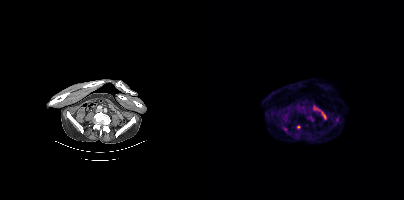
Coordinates are pixels of the whole 404×200 image, on the PET (right) panel. (showing 2 of 3 foci) PSMA-avid tumor lesion bounding box (x1, y1, x2, y2): x1=283 y1=127 x2=287 y2=131. Small PSMA-avid focus (2 to 4 PET voxels across) near (center x, center y): (298, 127).